- Paired axial CT (left) and PSMA PET (right), [18F]PSMA-1007 tracer
- acquired on Siemens Biograph mCT Flow 20
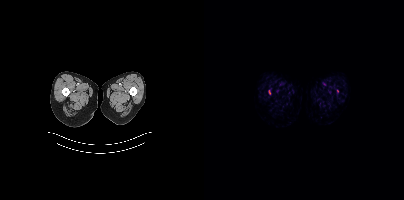
Findings: Coordinates are pixels of the whole 404×200 image, on the PET (right) panel. PSMA-avid tumor lesion bounding box (x0,y0,x1,y1): [269,90,270,94]. Small PSMA-avid focus (2 to 4 PET voxels across) near (center x, center y): (337, 90).